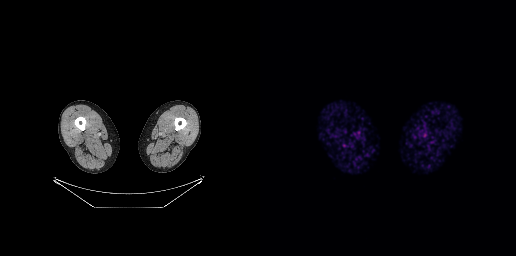
Findings: Negative for PSMA-avid disease on this slice.
Technique: Left: CT. Right: PSMA PET, same axial level, 68Ga tracer. acquired on GE Discovery 690.